- Two-panel axial: CT | PSMA PET, [18F]PSMA-1007 tracer
- slice position z = -1332 mm
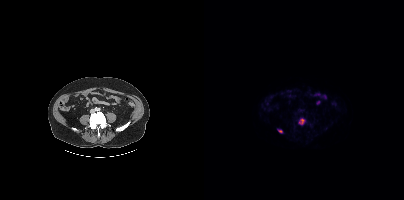
Findings: Coordinates are pixels of the whole 404×200 image, on the PET (right) panel. PSMA-avid tumor lesion bounding boxes (x0,y0,x1,y1): [299,119,304,124] [278,130,282,132].